Technique: Paired axial CT (left) and PSMA PET (right), [18F]PSMA-1007 tracer.
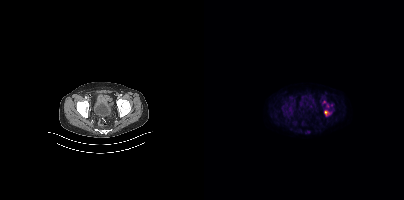
Findings: Coordinates are pixels of the whole 404×200 image, on the PET (right) panel. (showing 1 of 3 foci) PSMA-avid tumor lesion bounding box (x0,y0,x1,y1): [324,110,329,115].